modality: PSMA PET/CT | tracer: 18F-PSMA | view: axial
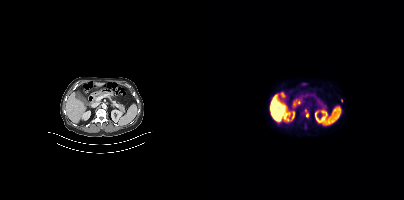
Coordinates are pixels of the whole 404×200 image, on the PET (right) panel. PSMA-avid tumor lesion bounding box (x1, y1, x2, y2): x1=305 y1=109 x2=308 y2=117. Small PSMA-avid focus (2 to 4 PET voxels across) near (center x, center y): (341, 100).